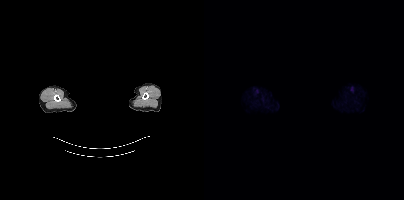
This slice has no annotated PSMA-avid lesion. A rectangular block over the head has been blanked out for de-identification. Left: CT. Right: PSMA PET, same axial level, [18F]PSMA-1007 tracer. Acquired on Siemens Biograph mCT Flow 20. Slice position z = -258 mm.